Left: CT. Right: PSMA PET, same axial level, 18F tracer. Slice position z = -72 mm. PET matrix 200×200, 4.1 mm in-plane voxel size.
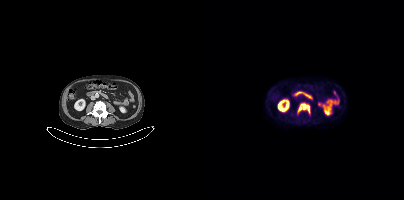
Coordinates are pixels of the whole 404×200 image, on the PET (right) panel. PSMA-avid tumor lesion bounding box (x0,y0,x1,y1): [297,103,310,113].